- Two-panel axial: CT | PSMA PET, 68Ga tracer
- head region blanked for anonymization (face removed)
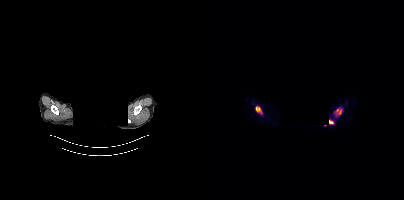
Findings: Coordinates are pixels of the whole 404×200 image, on the PET (right) panel. PSMA-avid tumor lesion bounding boxes (x0, y0)-(x1, y1): (336, 108)-(341, 115) | (255, 107)-(262, 113) | (329, 120)-(334, 124).